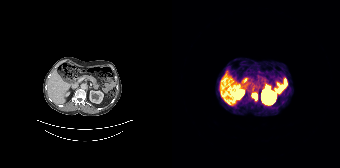
modality: PSMA PET/CT | tracer: 68Ga-PSMA | view: axial | PET matrix: 168×168
Coordinates are pixels of the whole 340×168 image, on the PET (right) panel. PSMA-avid tumor lesion bounding box (x0,y0,x1,y1): [252,94,256,99].